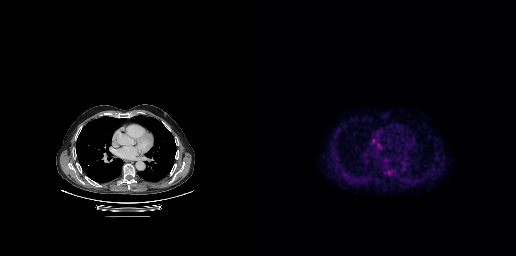
Technique: Left: CT. Right: PSMA PET, same axial level, 18F tracer. acquired on GE Discovery 690.
Findings: Coordinates are pixels of the whole 516×256 image, on the PET (right) panel. PSMA-avid tumor lesion bounding box (x0, y0)-(x1, y1): (386, 169)-(393, 176).